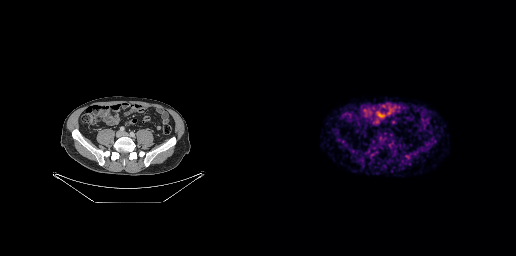
No tumor lesions annotated on this slice.